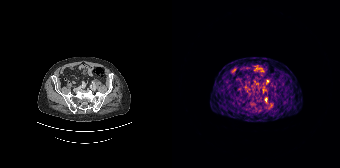
modality: PSMA PET/CT | tracer: 68Ga | view: axial
Coordinates are pixels of the whole 340×168 image, on the PET (right) panel. PSMA-avid tumor lesion bounding box (x0,y0,x1,y1): [264,97,267,101].